modality: PSMA PET/CT | tracer: [18F]PSMA-1007 | view: axial | PET matrix: 168×168
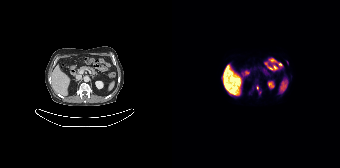
Coordinates are pixels of the whole 340×168 image, on the PET (right) panel. Small PSMA-avid focus (2 to 4 PET voxels across) near (center x, center y): (257, 87).